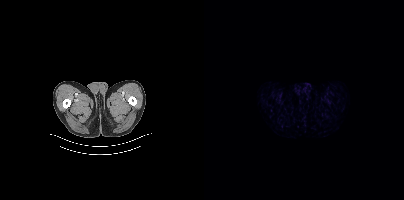
No PSMA-avid tumor lesions on this slice. Two-panel axial: CT | PSMA PET, 18F tracer. Acquired on Siemens Biograph mCT Flow 20. PET matrix 200×200, 4.1 mm in-plane voxel size.